Two-panel axial: CT | PSMA PET, 68Ga-PSMA tracer. Acquired on GE Discovery 690. PET matrix 256×256, 2.7 mm in-plane voxel size.
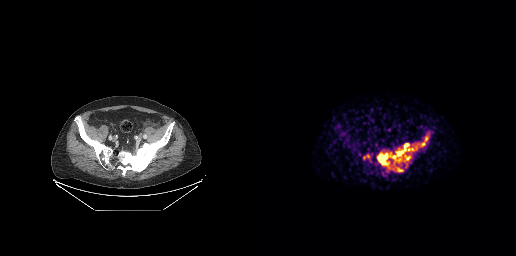
Coordinates are pixels of the whole 516×256 image, on the PET (right) panel. (showing 5 of 7 foci) PSMA-avid tumor lesion bounding boxes (x0,y0,x1,y1): [377,143,413,165] [405,155,410,160] [425,136,428,141] [397,168,402,171]. Small PSMA-avid focus (2 to 4 PET voxels across) near (center x, center y): (423, 144).